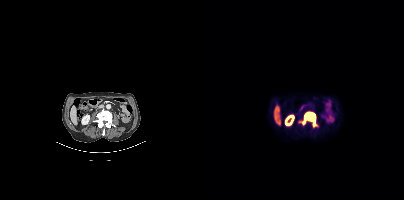
{"modality":"PSMA PET/CT","view":"axial","tracer":"[18F]PSMA-1007","image_size":[404,200],"boxes_on":"pet_panel","coord_format":"x0,y0,x1,y1","lesion_bboxes":[[298,112,317,126]]}